Left: CT. Right: PSMA PET, same axial level, [18F]PSMA-1007 tracer. Slice position z = 1516 mm.
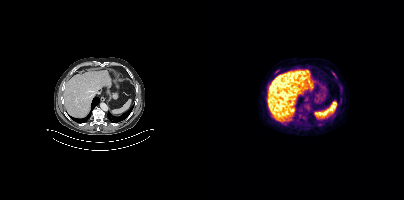
Coordinates are pixels of the whole 404×200 image, on the PET (right) panel. PSMA-avid tumor lesion bounding box (x1, y1, x2, y2): x1=332 y1=72 x2=335 y2=77.